Technique: Left: CT. Right: PSMA PET, same axial level, 18F tracer. slice position z = -158 mm.
Note: A rectangle over the head was blacked out to remove identifiable facial features.
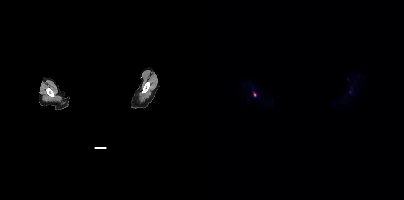
Findings: Coordinates are pixels of the whole 404×200 image, on the PET (right) panel. Small PSMA-avid focus (2 to 4 PET voxels across) near (center x, center y): (254, 94).